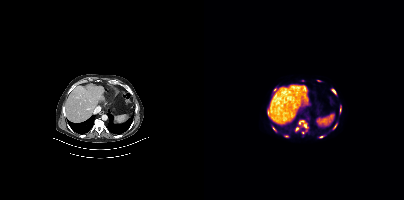
modality: PSMA PET/CT | tracer: [18F]PSMA-1007 | view: axial | PET matrix: 200×200
Coordinates are pixels of the whole 404×200 image, on the PET (right) panel. (showing 7 of 11 foci) PSMA-avid tumor lesion bounding boxes (x0, y0)-(x1, y1): (332, 89)-(335, 93) / (334, 124)-(336, 128). Small PSMA-avid foci (2 to 4 PET voxels across) near (center x, center y): (274, 128) / (275, 89) / (305, 126) / (321, 136) / (297, 128).